- Two-panel axial: CT | PSMA PET, 68Ga-PSMA tracer
- slice position z = 857 mm
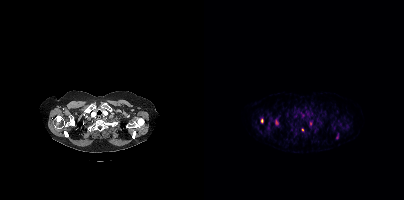
Findings: Coordinates are pixels of the whole 404×200 image, on the PET (right) panel. (showing 3 of 4 foci) Small PSMA-avid foci (2 to 4 PET voxels across) near (center x, center y): (262, 120), (276, 121), (302, 130).